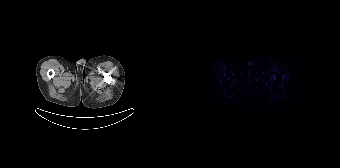
No tumor lesions annotated on this slice.